Technique: Two-panel axial: CT | PSMA PET, 18F-PSMA tracer. slice position z = -540 mm.
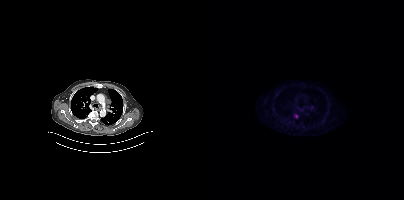
Findings: Coordinates are pixels of the whole 404×200 image, on the PET (right) panel. Small PSMA-avid focus (2 to 4 PET voxels across) near (center x, center y): (296, 115).